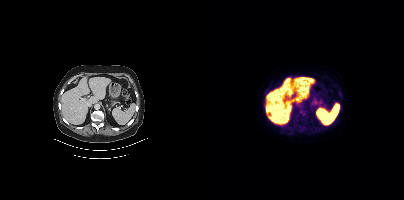
{"modality":"PSMA PET/CT","view":"axial","tracer":"18F","image_size":[404,200],"boxes_on":"pet_panel","coord_format":"x0,y0,x1,y1","lesion_bboxes":[[299,110,305,115],[300,116,306,121],[296,115,299,120]],"small_foci_centers":[[297,124],[340,93]]}